Left: CT. Right: PSMA PET, same axial level, [18F]PSMA-1007 tracer. Acquired on Siemens Biograph mCT Flow 20. Slice 353 of 385. PET matrix 200×200, 4.1 mm in-plane voxel size. A rectangular block over the head has been blanked out for de-identification.
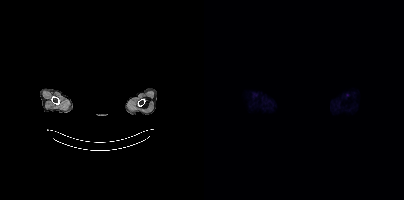
Negative for PSMA-avid disease on this slice.